Left: CT. Right: PSMA PET, same axial level, [18F]PSMA-1007 tracer. Slice position z = -1547 mm.
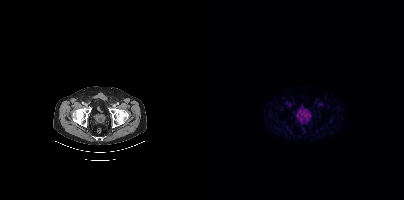
This slice has no annotated PSMA-avid lesion.